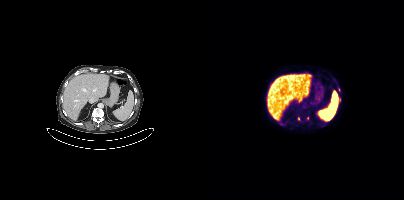
- Two-panel axial: CT | PSMA PET, 18F-PSMA tracer
- acquired on Siemens Biograph mCT Flow 20
- slice 220 of 387
Findings: Coordinates are pixels of the whole 404×200 image, on the PET (right) panel. (showing 2 of 4 foci) Small PSMA-avid foci (2 to 4 PET voxels across) near (center x, center y): (339, 99) / (298, 118).